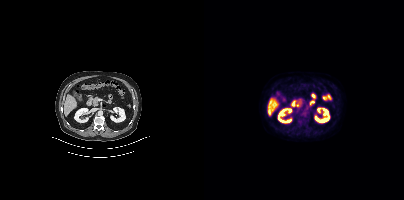
{"image_size":[404,200],"boxes_on":"pet_panel","coord_format":"x0,y0,x1,y1","psma_avid_lesions":false,"modality":"PSMA PET/CT","view":"axial","tracer":"18F"}